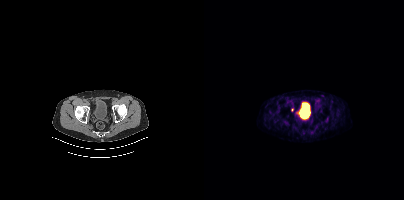
Coordinates are pixels of the whole 404×200 image, on the PET (right) panel. Small PSMA-avid focus (2 to 4 PET voxels across) near (center x, center y): (292, 110). Two-panel axial: CT | PSMA PET, [68Ga]Ga-PSMA-11 tracer. Slice 70 of 409. PET matrix 200×200, 4.1 mm in-plane voxel size.